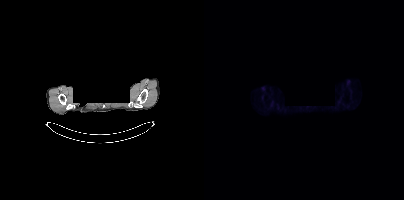
{"modality":"PSMA PET/CT","view":"axial","tracer":"18F","image_size":[404,200],"boxes_on":"pet_panel","coord_format":"x0,y0,x1,y1","psma_avid_lesions":false,"de-identification":"face masked with black rectangle"}